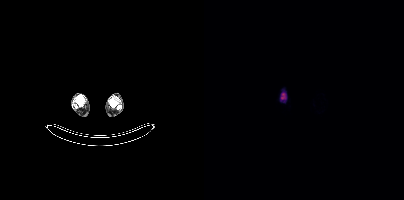
Coordinates are pixels of the whole 404×200 image, on the PET (right) panel. PSMA-avid tumor lesion bounding boxes:
| # | x0 | y0 | x1 | y1 |
|---|---|---|---|---|
| 1 | 281 | 93 | 284 | 98 |
Left: CT. Right: PSMA PET, same axial level, [18F]PSMA-1007 tracer. Acquired on Siemens Biograph mCT Flow 20.